modality: PSMA PET/CT | tracer: 18F-PSMA | view: axial | PET matrix: 200×200
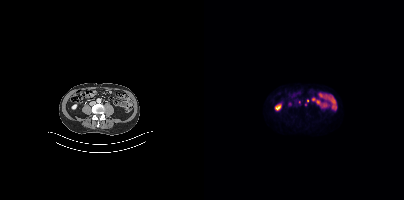
Coordinates are pixels of the whole 404×200 image, on the PET (right) panel. (showing 1 of 2 foci) PSMA-avid tumor lesion bounding box (x1, y1, x2, y2): x1=305 y1=100 x2=308 y2=105.